Technique: Left: CT. Right: PSMA PET, same axial level, 18F tracer.
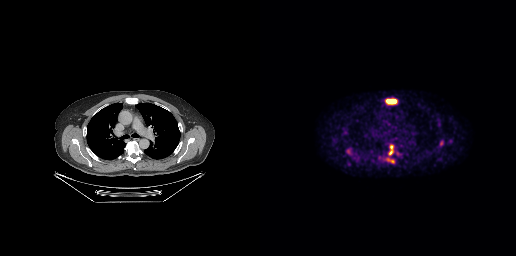
Findings: Coordinates are pixels of the whole 516×256 image, on the PET (right) panel. PSMA-avid tumor lesion bounding boxes (x0,y0,x1,y1): [385,98,397,104]; [389,145,393,154]; [440,140,443,145]; [387,159,394,162]. Small PSMA-avid focus (2 to 4 PET voxels across) near (center x, center y): (348, 151).